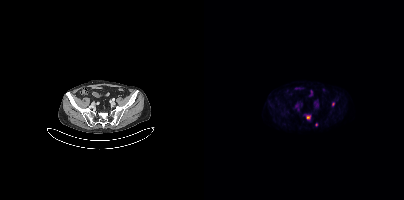
Coordinates are pixels of the whole 404×200 image, on the PET (right) panel. PSMA-avid tumor lesion bounding box (x0,y0,x1,y1): [306,115,310,119]. Small PSMA-avid foci (2 to 4 PET voxels across) near (center x, center y): (333, 104), (316, 124).